Technique: Left: CT. Right: PSMA PET, same axial level, 18F tracer. acquired on GE Discovery 690. PET matrix 256×256, 2.7 mm in-plane voxel size.
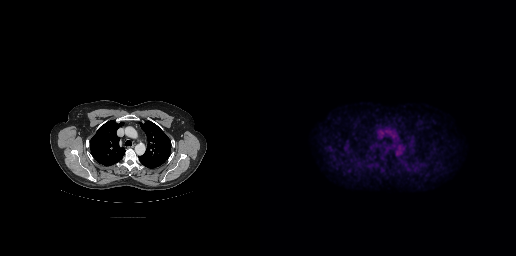
Findings: Negative for PSMA-avid disease on this slice.